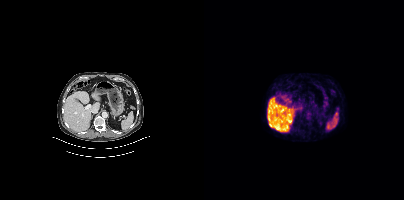
No tumor lesions annotated on this slice.